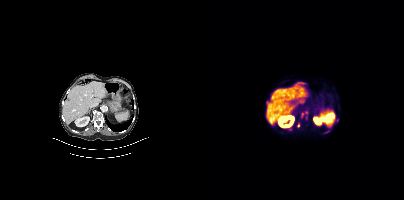
Left: CT. Right: PSMA PET, same axial level, 68Ga-PSMA tracer. Acquired on Siemens Biograph mCT Flow 20. Slice position z = -1244 mm. PET matrix 200×200, 4.1 mm in-plane voxel size. Coordinates are pixels of the whole 404×200 image, on the PET (right) panel. (showing 3 of 4 foci) PSMA-avid tumor lesion bounding boxes (x0, y0)-(x1, y1): (302, 110)-(308, 119) / (297, 123)-(299, 127). Small PSMA-avid focus (2 to 4 PET voxels across) near (center x, center y): (290, 129).